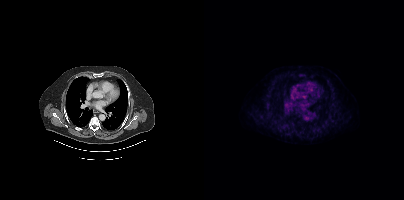
{"modality":"PSMA PET/CT","view":"axial","tracer":"18F-PSMA","image_size":[404,200],"boxes_on":"pet_panel","coord_format":"x0,y0,x1,y1","psma_avid_lesions":false}